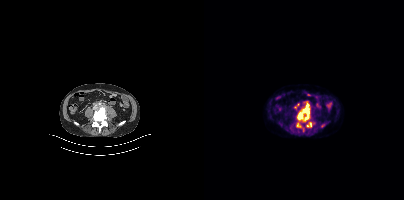
Coordinates are pixels of the whole 404×200 image, on the PET (right) panel. (showing 4 of 5 foci) PSMA-avid tumor lesion bounding boxes (x1, y1, x2, y2): x1=297 y1=104 x2=309 y2=120 | x1=310 y1=122 x2=311 y2=126. Small PSMA-avid foci (2 to 4 PET voxels across) near (center x, center y): (297, 124) | (307, 125). Left: CT. Right: PSMA PET, same axial level, 18F-PSMA tracer. Slice position z = -824 mm.